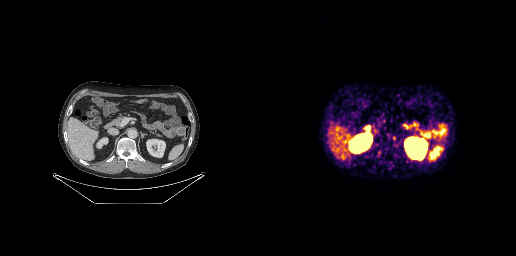
{"modality":"PSMA PET/CT","view":"axial","tracer":"68Ga","image_size":[516,256],"boxes_on":"pet_panel","coord_format":"x0,y0,x1,y1","psma_avid_lesions":false}